modality: PSMA PET/CT | tracer: [18F]PSMA-1007 | view: axial | PET matrix: 200×200
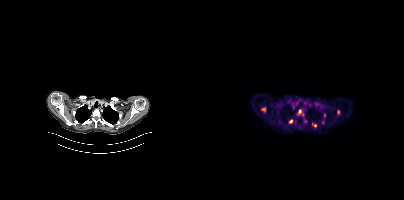
Coordinates are pixels of the whole 404×200 image, on the PET (right) panel. (showing 8 of 9 foci) PSMA-avid tumor lesion bounding boxes (x1, y1, x2, y2): x1=261 y1=107 x2=265 y2=112 / x1=298 y1=109 x2=301 y2=113 / x1=337 y1=110 x2=339 y2=114 / x1=312 y1=123 x2=316 y2=125. Small PSMA-avid foci (2 to 4 PET voxels across) near (center x, center y): (290, 121) / (324, 115) / (317, 104) / (322, 121).